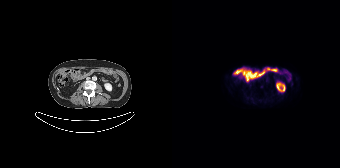
Technique: Left: CT. Right: PSMA PET, same axial level, [18F]PSMA-1007 tracer. slice 66 of 165.
Findings: No PSMA-avid tumor lesions on this slice.